modality: PSMA PET/CT | tracer: 18F-PSMA | view: axial | PET matrix: 200×200
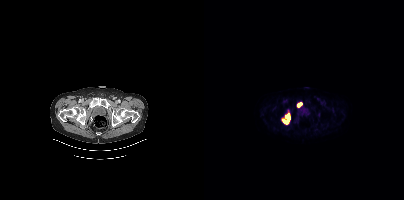
Coordinates are pixels of the whole 404×200 image, on the PET (right) panel. (showing 3 of 4 foci) PSMA-avid tumor lesion bounding boxes (x0,y0,x1,y1): [283,114,289,122] [297,103,301,106]. Small PSMA-avid focus (2 to 4 PET voxels across) near (center x, center y): (287, 123).